Two-panel axial: CT | PSMA PET, 18F tracer. PET matrix 200×200, 4.1 mm in-plane voxel size.
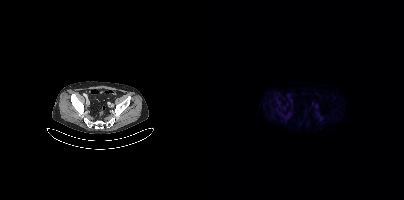
Negative for PSMA-avid disease on this slice.